Two-panel axial: CT | PSMA PET, 18F-PSMA tracer.
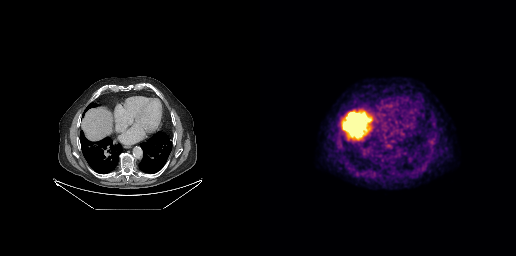
Negative for PSMA-avid disease on this slice.